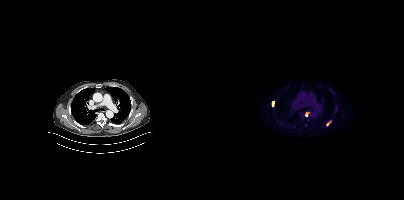
Technique: Left: CT. Right: PSMA PET, same axial level, 18F tracer. acquired on Siemens Biograph mCT Flow 20. PET matrix 200×200, 4.1 mm in-plane voxel size.
Findings: Coordinates are pixels of the whole 404×200 image, on the PET (right) panel. PSMA-avid tumor lesion bounding boxes (x1, y1, x2, y2): x1=326 y1=121 x2=331 y2=125 / x1=272 y1=101 x2=273 y2=106. Small PSMA-avid focus (2 to 4 PET voxels across) near (center x, center y): (307, 113).